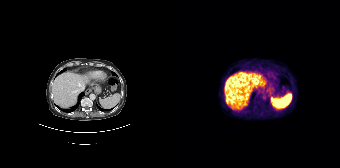
{"modality":"PSMA PET/CT","view":"axial","tracer":"68Ga","image_size":[340,168],"boxes_on":"pet_panel","coord_format":"x0,y0,x1,y1","psma_avid_lesions":false}